Technique: Two-panel axial: CT | PSMA PET, 18F tracer.
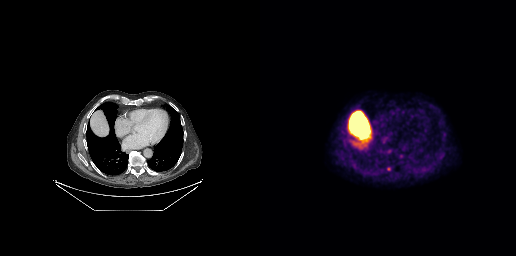
Findings: Coordinates are pixels of the whole 516×256 image, on the PET (right) panel. Small PSMA-avid focus (2 to 4 PET voxels across) near (center x, center y): (388, 168).